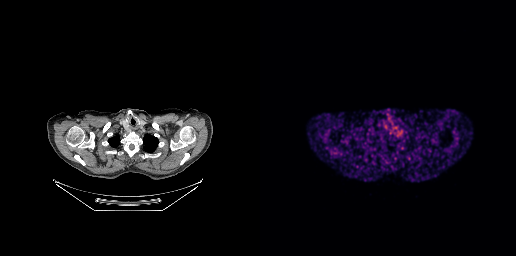
No tumor lesions annotated on this slice.
modality: PSMA PET/CT | tracer: 68Ga | view: axial